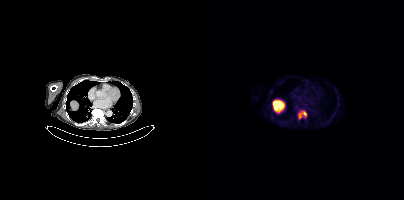
Findings: Coordinates are pixels of the whole 404×200 image, on the PET (right) panel. PSMA-avid tumor lesion bounding box (x1, y1, x2, y2): x1=298 y1=110 x2=306 y2=119.
Technique: Left: CT. Right: PSMA PET, same axial level, 18F-PSMA tracer. acquired on Siemens Biograph mCT Flow 20. slice position z = -1094 mm.